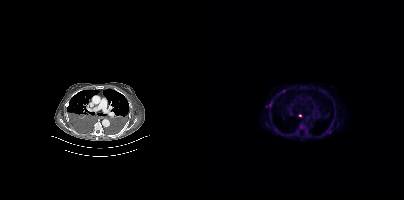
- Left: CT. Right: PSMA PET, same axial level, 18F-PSMA tracer
- acquired on Siemens Biograph mCT Flow 20
Findings: Coordinates are pixels of the whole 404×200 image, on the PET (right) panel. (showing 6 of 7 foci) PSMA-avid tumor lesion bounding boxes (x0, y0)-(x1, y1): (297, 124)-(304, 132) | (269, 102)-(272, 107) | (305, 130)-(307, 134). Small PSMA-avid foci (2 to 4 PET voxels across) near (center x, center y): (300, 115) | (284, 90) | (266, 106).